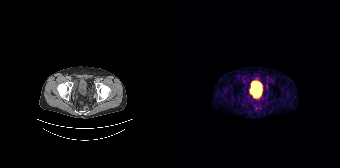
No PSMA-avid tumor lesions on this slice. Paired axial CT (left) and PSMA PET (right), [68Ga]Ga-PSMA-11 tracer.